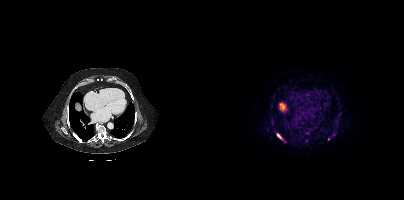
Coordinates are pixels of the whole 404×200 image, on the PET (right) panel. (showing 2 of 3 foci) PSMA-avid tumor lesion bounding box (x0,y0,x1,y1): [276,133,282,139]. Small PSMA-avid focus (2 to 4 PET voxels across) near (center x, center y): (328, 139).
modality: PSMA PET/CT | tracer: 68Ga | view: axial